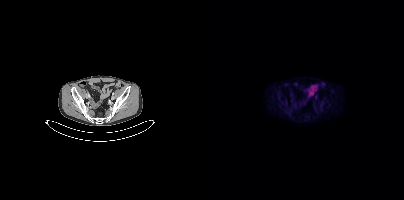
modality: PSMA PET/CT | tracer: 18F-PSMA | view: axial
Only PSMA-avid lesion pieces thinner than 2 PET voxels on this slice (not listed).